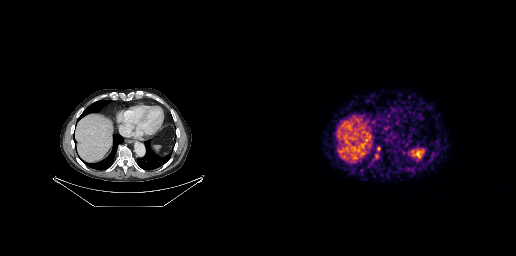
{"modality":"PSMA PET/CT","view":"axial","tracer":"[68Ga]Ga-PSMA-11","image_size":[516,256],"boxes_on":"pet_panel","coord_format":"x0,y0,x1,y1","psma_avid_lesions":false}